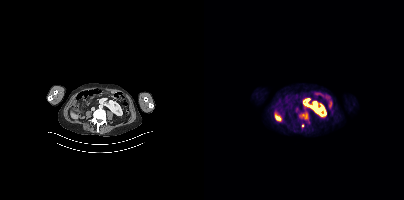
{"modality":"PSMA PET/CT","view":"axial","tracer":"[18F]PSMA-1007","image_size":[404,200],"boxes_on":"pet_panel","coord_format":"x0,y0,x1,y1","lesion_bboxes":[[300,113,307,118]],"small_foci_centers":[[302,125]]}